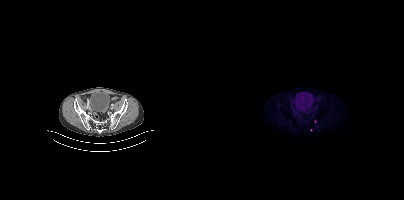
Technique: Left: CT. Right: PSMA PET, same axial level, [18F]PSMA-1007 tracer. acquired on Siemens Biograph mCT Flow 20. slice position z = 16 mm.
Findings: Only PSMA-avid lesion pieces thinner than 2 PET voxels on this slice (not listed).